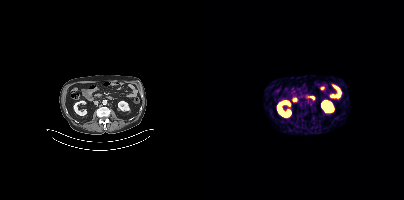
No tumor lesions annotated on this slice. Left: CT. Right: PSMA PET, same axial level, 68Ga-PSMA tracer. Acquired on Siemens Biograph mCT Flow 20. Slice position z = -1321 mm. PET matrix 200×200, 4.1 mm in-plane voxel size.